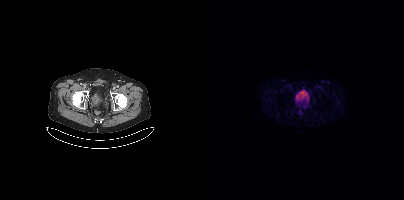
No tumor lesions annotated on this slice. Left: CT. Right: PSMA PET, same axial level, 18F-PSMA tracer. Slice 103 of 433. PET matrix 200×200, 4.1 mm in-plane voxel size.